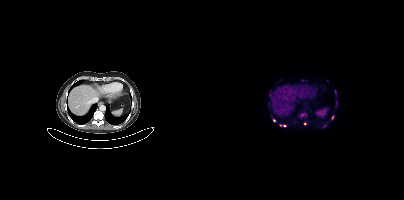
Coordinates are pixels of the whole 404×200 image, on the PET (right) panel. (showing 8 of 9 foci) PSMA-avid tumor lesion bounding boxes (x0, y0)-(x1, y1): (334, 90)-(336, 94) | (336, 102)-(337, 106). Small PSMA-avid foci (2 to 4 PET voxels across) near (center x, center y): (274, 120) | (332, 117) | (305, 123) | (303, 114) | (280, 125) | (283, 125).
modality: PSMA PET/CT | tracer: 68Ga | view: axial | PET matrix: 200×200